- Paired axial CT (left) and PSMA PET (right), 18F tracer
- PET matrix 256×256, 2.7 mm in-plane voxel size
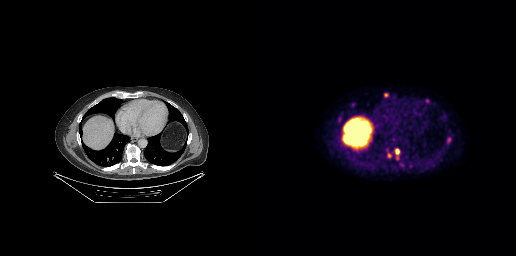
Findings: Coordinates are pixels of the whole 516×256 image, on the PET (right) panel. PSMA-avid tumor lesion bounding boxes (x0,y0,x1,y1): [395,149,399,154]; [384,93,388,97]. Small PSMA-avid foci (2 to 4 PET voxels across) near (center x, center y): (448, 140); (389, 155); (339, 119).